Left: CT. Right: PSMA PET, same axial level, 18F-PSMA tracer. Acquired on Siemens Biograph mCT Flow 20.
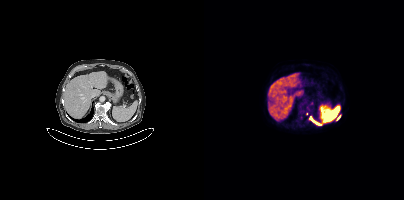
Coordinates are pixels of the whole 404×200 image, on the PET (right) panel. PSMA-avid tumor lesion bounding boxes:
| # | x0 | y0 | x1 | y1 |
|---|---|---|---|---|
| 1 | 310 | 117 | 318 | 124 |
| 2 | 337 | 115 | 340 | 119 |